modality: PSMA PET/CT | tracer: 18F | view: axial
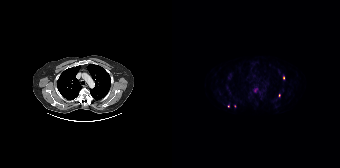
Coordinates are pixels of the whole 340×168 image, on the PET (right) panel. (showing 3 of 5 foci) Small PSMA-avid foci (2 to 4 PET voxels across) near (center x, center y): (283, 78) (279, 95) (228, 106).